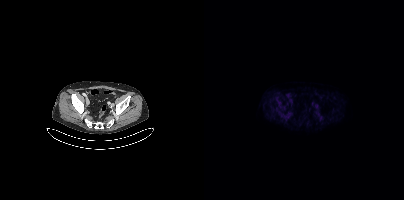
No tumor lesions annotated on this slice. Two-panel axial: CT | PSMA PET, 18F-PSMA tracer. Acquired on Siemens Biograph mCT Flow 20. PET matrix 200×200, 4.1 mm in-plane voxel size.